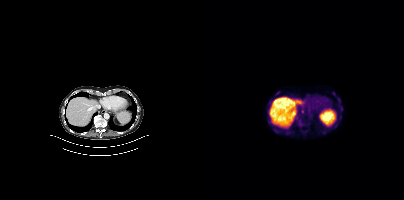
Coordinates are pixels of the whole 404×200 image, on the PET (right) panel. (showing 3 of 4 foci) PSMA-avid tumor lesion bounding box (x0, y0)-(x1, y1): (301, 109)-(303, 113). Small PSMA-avid foci (2 to 4 PET voxels across) near (center x, center y): (277, 92) | (334, 93).